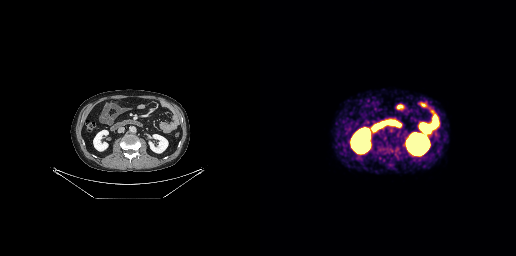
Two-panel axial: CT | PSMA PET, [68Ga]Ga-PSMA-11 tracer. Slice 123 of 263. This slice has no annotated PSMA-avid lesion.